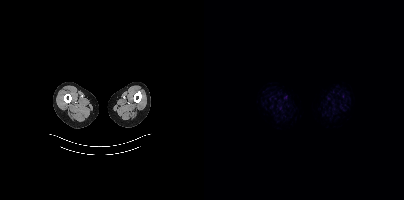
{"image_size":[404,200],"boxes_on":"pet_panel","coord_format":"x0,y0,x1,y1","psma_avid_lesions":false,"modality":"PSMA PET/CT","view":"axial","tracer":"18F"}